modality: PSMA PET/CT | tracer: 18F-PSMA | view: axial | redaction: facial region redacted
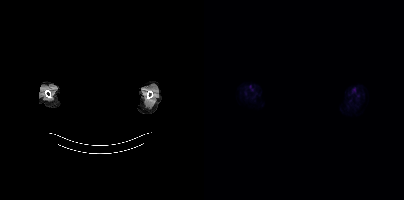
Negative for PSMA-avid disease on this slice.